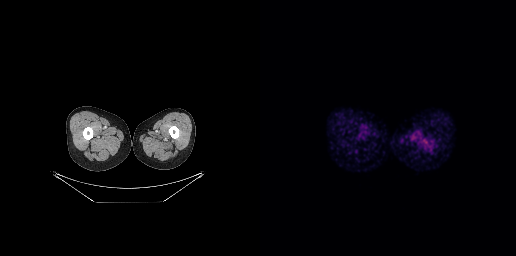
Negative for PSMA-avid disease on this slice.
modality: PSMA PET/CT | tracer: [68Ga]Ga-PSMA-11 | view: axial | PET matrix: 256×256